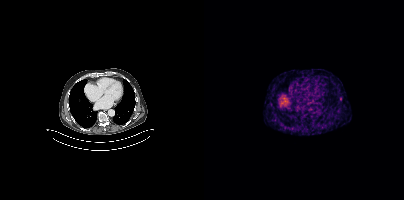
modality: PSMA PET/CT | tracer: 68Ga | view: axial | PET matrix: 200×200
Coordinates are pixels of the whole 404×200 image, on the PET (right) panel. Small PSMA-avid focus (2 to 4 PET voxels across) near (center x, center y): (340, 99).